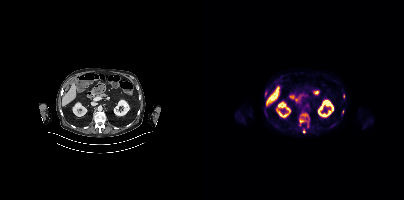
modality: PSMA PET/CT | tracer: [18F]PSMA-1007 | view: axial
Coordinates are pixels of the whole 404×200 image, on the PET (right) panel. (showing 3 of 5 foci) Small PSMA-avid foci (2 to 4 PET voxels across) near (center x, center y): (301, 120) (304, 131) (265, 93).